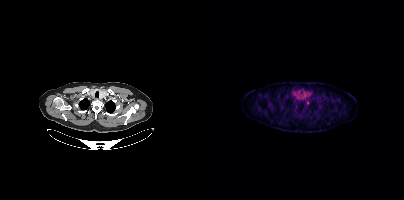
Findings: Coordinates are pixels of the whole 404×200 image, on the PET (right) panel. Small PSMA-avid focus (2 to 4 PET voxels across) near (center x, center y): (307, 102).
- Left: CT. Right: PSMA PET, same axial level, 18F-PSMA tracer
- PET matrix 200×200, 4.1 mm in-plane voxel size